- Left: CT. Right: PSMA PET, same axial level, 18F tracer
- acquired on Siemens Biograph mCT Flow 20
- slice position z = -846 mm
- PET matrix 200×200, 4.1 mm in-plane voxel size
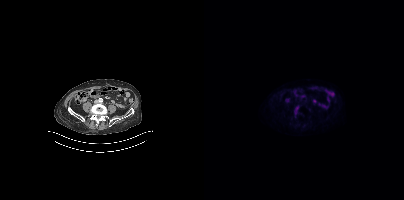
Findings: Coordinates are pixels of the whole 404×200 image, on the PET (right) panel. (showing 1 of 2 foci) Small PSMA-avid focus (2 to 4 PET voxels across) near (center x, center y): (296, 108).